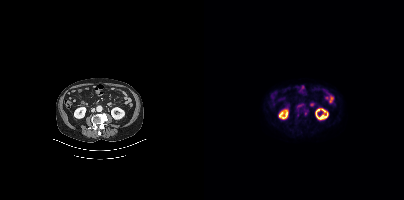
{"modality":"PSMA PET/CT","view":"axial","tracer":"18F-PSMA","image_size":[404,200],"boxes_on":"pet_panel","coord_format":"x0,y0,x1,y1","lesion_bboxes":[],"small_foci_centers":[[305,113]]}